Left: CT. Right: PSMA PET, same axial level, 18F tracer. Slice 337 of 409. PET matrix 200×200, 4.1 mm in-plane voxel size.
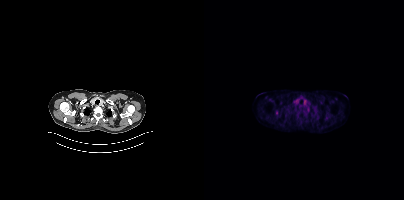
Coordinates are pixels of the whole 404×200 image, on the PET (right) panel. Small PSMA-avid focus (2 to 4 PET voxels across) near (center x, center y): (277, 113).